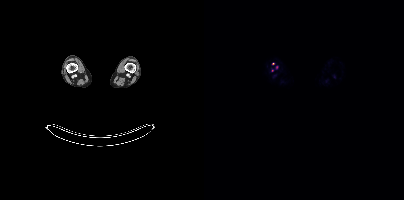
Coordinates are pixels of the whole 404×200 image, on the PET (right) panel. (showing 1 of 3 foci) Small PSMA-avid focus (2 to 4 PET voxels across) near (center x, center y): (273, 63).
modality: PSMA PET/CT | tracer: [18F]PSMA-1007 | view: axial | PET matrix: 200×200